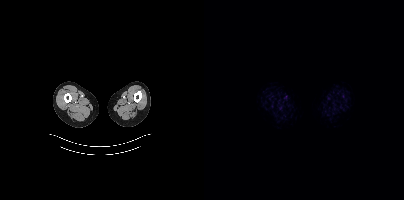
Negative for PSMA-avid disease on this slice.